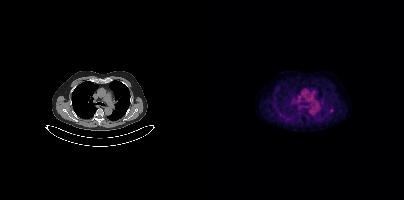
{"modality":"PSMA PET/CT","view":"axial","tracer":"18F","image_size":[404,200],"boxes_on":"pet_panel","coord_format":"x0,y0,x1,y1","lesion_bboxes":[],"small_foci_centers":[[331,110]]}